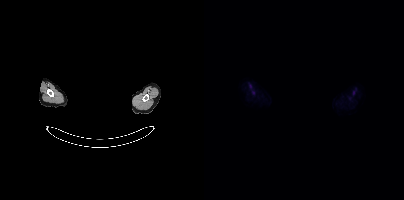
The face region was removed for patient privacy by blanking a rectangle over the head. Paired axial CT (left) and PSMA PET (right), 18F-PSMA tracer. Acquired on Siemens Biograph mCT Flow 20. Negative for PSMA-avid disease on this slice.